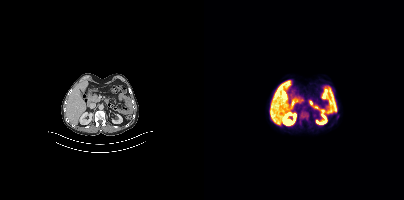
Findings: No PSMA-avid tumor lesions on this slice.
- Left: CT. Right: PSMA PET, same axial level, [18F]PSMA-1007 tracer
- slice position z = -498 mm
- PET matrix 200×200, 4.1 mm in-plane voxel size